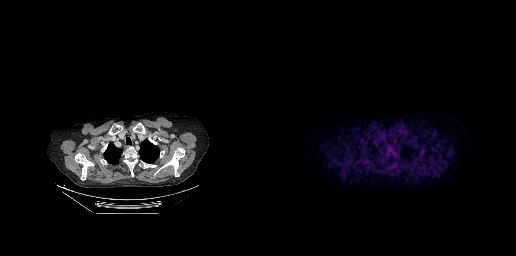
Technique: Paired axial CT (left) and PSMA PET (right), 18F tracer.
Findings: Coordinates are pixels of the whole 516×256 image, on the PET (right) panel. PSMA-avid tumor lesion bounding box (x0,y0,x1,y1): [391,163,397,168].